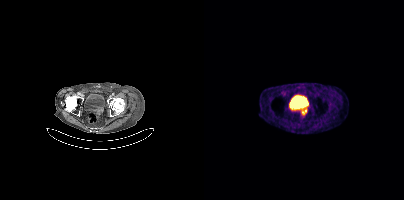
{"modality":"PSMA PET/CT","view":"axial","tracer":"68Ga-PSMA","image_size":[404,200],"boxes_on":"pet_panel","coord_format":"x0,y0,x1,y1","lesion_bboxes":[[300,108,307,115]]}